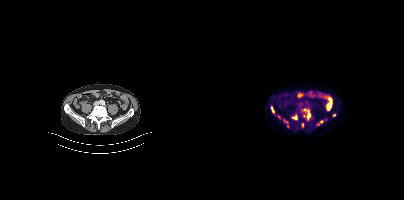
Coordinates are pixels of the whole 404×200 image, on the PET (right) panel. PSMA-avid tumor lesion bounding boxes (partial; 1 more focus not listed):
| # | x0 | y0 | x1 | y1 |
|---|---|---|---|---|
| 1 | 307 | 110 | 310 | 119 |
| 2 | 292 | 115 | 297 | 119 |
| 3 | 271 | 106 | 274 | 112 |
Small PSMA-avid foci (2 to 4 PET voxels across) near (center x, center y): (334, 115); (285, 122); (302, 125); (304, 109); (321, 121); (287, 126).
Left: CT. Right: PSMA PET, same axial level, [18F]PSMA-1007 tracer. Slice position z = -725 mm.